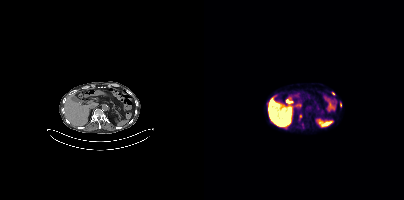
Two-panel axial: CT | PSMA PET, [18F]PSMA-1007 tracer.
Coordinates are pixels of the whole 404×200 image, on the PET (right) panel. PSMA-avid tumor lesion bounding boxes:
| # | x0 | y0 | x1 | y1 |
|---|---|---|---|---|
| 1 | 299 | 114 | 301 | 119 |
Small PSMA-avid foci (2 to 4 PET voxels across) near (center x, center y): (333, 93); (340, 104).